- Two-panel axial: CT | PSMA PET, [18F]PSMA-1007 tracer
- acquired on Siemens Biograph mCT Flow 20
- slice position z = 50 mm
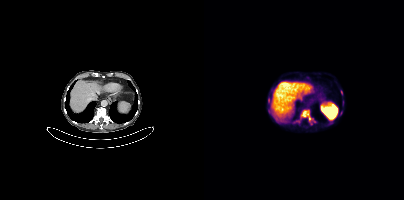
Findings: Coordinates are pixels of the whole 404×200 image, on the PET (right) panel. (showing 1 of 3 foci) PSMA-avid tumor lesion bounding box (x0, y0)-(x1, y1): (301, 110)-(312, 121).